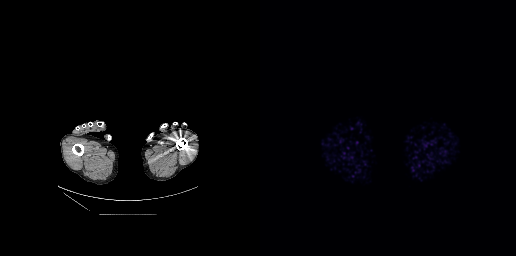
Paired axial CT (left) and PSMA PET (right), [18F]PSMA-1007 tracer. Acquired on GE Discovery 690. Negative for PSMA-avid disease on this slice.